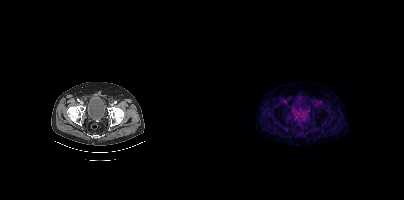
{"image_size":[404,200],"boxes_on":"pet_panel","coord_format":"x0,y0,x1,y1","psma_avid_lesions":false,"modality":"PSMA PET/CT","view":"axial","tracer":"18F"}